Two-panel axial: CT | PSMA PET, 18F-PSMA tracer. Slice 45 of 385. PET matrix 200×200, 4.1 mm in-plane voxel size.
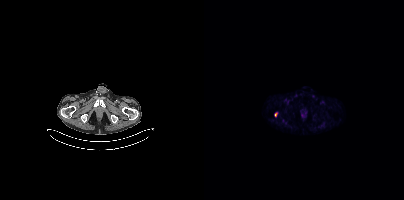
Coordinates are pixels of the whole 404×200 image, on the PET (right) panel. Small PSMA-avid focus (2 to 4 PET voxels across) near (center x, center y): (276, 114).